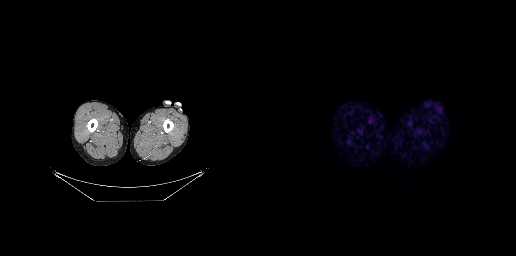
Findings: No tumor lesions annotated on this slice.
Technique: Two-panel axial: CT | PSMA PET, 68Ga-PSMA tracer. acquired on GE Discovery 690. slice 14 of 263. PET matrix 256×256, 2.7 mm in-plane voxel size.